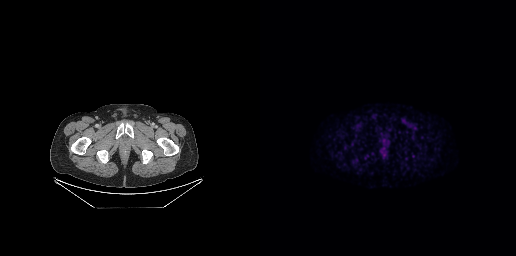
Coordinates are pixels of the whole 516×256 image, on the PET (right) panel. PSMA-avid tumor lesion bounding box (x1, y1, x2, y2): x1=402 y1=119 x2=406 y2=123.